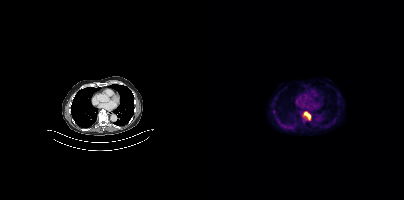
Two-panel axial: CT | PSMA PET, [18F]PSMA-1007 tracer. Acquired on Siemens Biograph mCT Flow 20. Slice 266 of 423.
Coordinates are pixels of the whole 404×200 image, on the PET (right) panel. PSMA-avid tumor lesion bounding boxes:
| # | x0 | y0 | x1 | y1 |
|---|---|---|---|---|
| 1 | 303 | 111 | 310 | 120 |